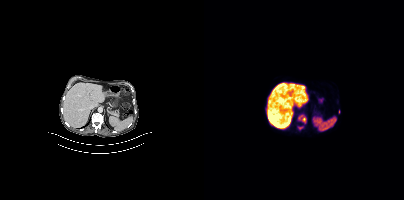
Coordinates are pixels of the whole 404×200 image, on the PET (right) panel. PSMA-avid tumor lesion bounding boxes (partial; 4 more foci not listed):
| # | x0 | y0 | x1 | y1 |
|---|---|---|---|---|
| 1 | 302 | 117 | 305 | 121 |
Two-panel axial: CT | PSMA PET, 18F-PSMA tracer. Slice position z = -520 mm.